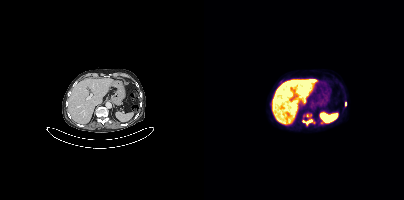
Coordinates are pixels of the whole 404×200 image, on the PET (right) panel. (showing 3 of 5 foci) PSMA-avid tumor lesion bounding box (x0,y0,x1,y1): [303,119,312,125]. Small PSMA-avid foci (2 to 4 PET voxels across) near (center x, center y): (321, 122); (345, 104).